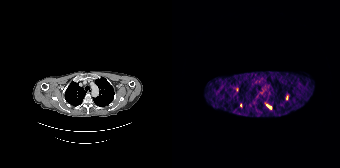
Coordinates are pixels of the whole 340×168 image, on the PET (right) panel. PSMA-avid tumor lesion bounding boxes (partial; 1 more focus not listed):
| # | x0 | y0 | x1 | y1 |
|---|---|---|---|---|
| 1 | 267 | 105 | 271 | 108 |
Small PSMA-avid foci (2 to 4 PET voxels across) near (center x, center y): (237, 89); (240, 105).
Left: CT. Right: PSMA PET, same axial level, [68Ga]Ga-PSMA-11 tracer. Slice 127 of 165.